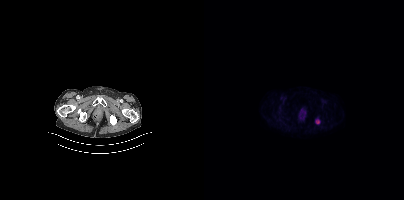
modality: PSMA PET/CT | tracer: [18F]PSMA-1007 | view: axial
Coordinates are pixels of the whole 404×200 image, on the PET (right) panel. PSMA-avid tumor lesion bounding box (x0,y0,x1,y1): [315,119,319,123].